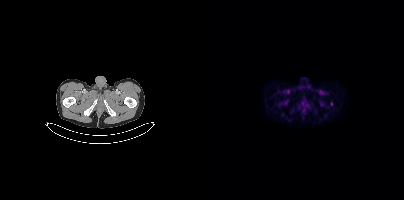
Negative for PSMA-avid disease on this slice.